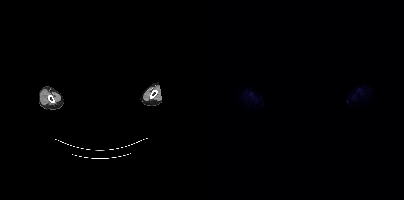
{"image_size":[404,200],"boxes_on":"pet_panel","coord_format":"x0,y0,x1,y1","psma_avid_lesions":false,"modality":"PSMA PET/CT","view":"axial","tracer":"[18F]PSMA-1007","deidentification":"rectangular block over head set to black"}